Head region blanked for anonymization (face removed).
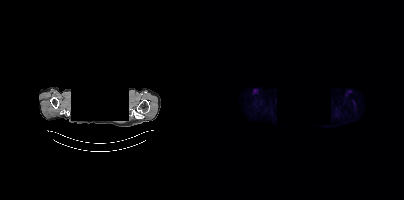
This slice has no annotated PSMA-avid lesion.